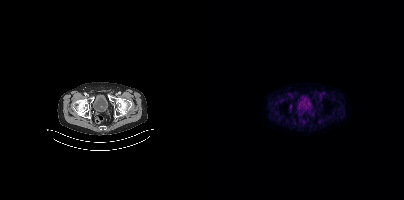
modality: PSMA PET/CT | tracer: 18F | view: axial
Coordinates are pixels of the whole 404×200 image, on the PET (right) panel. Small PSMA-avid focus (2 to 4 PET voxels across) near (center x, center y): (290, 106).